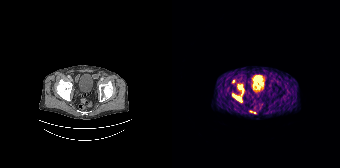
{"modality":"PSMA PET/CT","view":"axial","tracer":"[68Ga]Ga-PSMA-11","image_size":[340,168],"boxes_on":"pet_panel","coord_format":"x0,y0,x1,y1","partial":true,"lesion_bboxes":[[233,94,241,101]],"small_foci_centers":[[233,80]]}